modality: PSMA PET/CT | tracer: [18F]PSMA-1007 | view: axial | PET matrix: 200×200
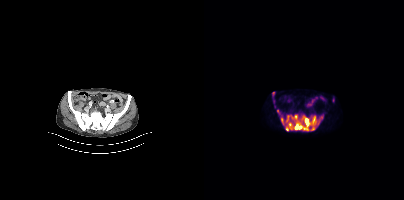
Coordinates are pixels of the whole 404×200 image, on the PET (right) panel. (showing 3 of 4 foci) PSMA-avid tumor lesion bounding boxes (x0,y0,x1,y1): [281,114,323,131], [277,109,280,114]. Small PSMA-avid focus (2 to 4 PET voxels across) near (center x, center y): (273, 93).